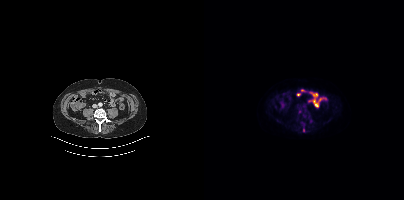
{"modality":"PSMA PET/CT","view":"axial","tracer":"18F-PSMA","image_size":[404,200],"boxes_on":"pet_panel","coord_format":"x0,y0,x1,y1","lesion_bboxes":[],"small_foci_centers":[[311,121],[303,130],[299,111]]}